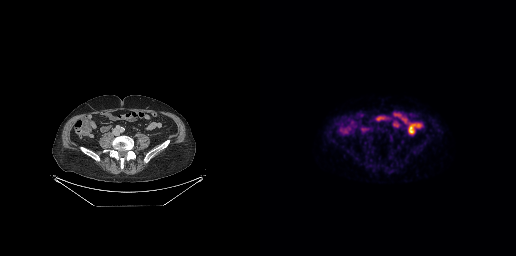
This slice has no annotated PSMA-avid lesion.